modality: PSMA PET/CT | tracer: 18F | view: axial | PET matrix: 200×200
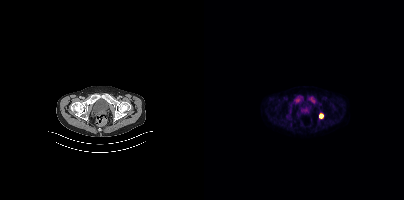
Coordinates are pixels of the whole 404×200 image, on the PET (right) panel. PSMA-avid tumor lesion bounding boxes (x0,y0,x1,y1): [309,97,316,103]; [319,113,323,118].